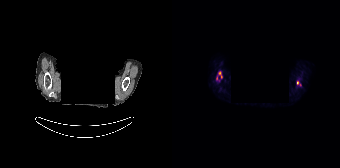
{"modality":"PSMA PET/CT","view":"axial","tracer":"18F","image_size":[340,168],"boxes_on":"pet_panel","coord_format":"x0,y0,x1,y1","partial":true,"lesion_bboxes":[[219,71,222,77]],"small_foci_centers":[[297,82]],"redaction":"head region blanked (face removed)"}